Paired axial CT (left) and PSMA PET (right), [18F]PSMA-1007 tracer. Slice 192 of 389.
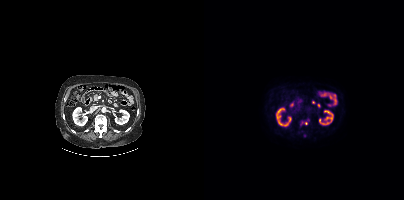
Coordinates are pixels of the whole 404×200 image, on the PET (right) panel. (showing 1 of 2 foci) Small PSMA-avid focus (2 to 4 PET voxels across) near (center x, center y): (306, 123).